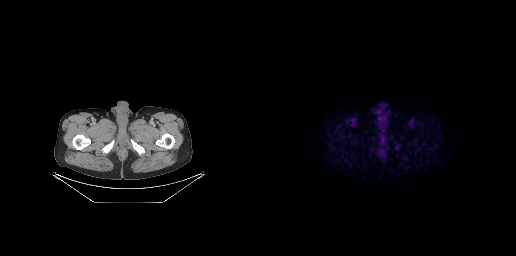
Left: CT. Right: PSMA PET, same axial level, 18F-PSMA tracer. Slice 73 of 299. Coordinates are pixels of the whole 516×256 image, on the PET (right) panel. Small PSMA-avid focus (2 to 4 PET voxels across) near (center x, center y): (396, 147).